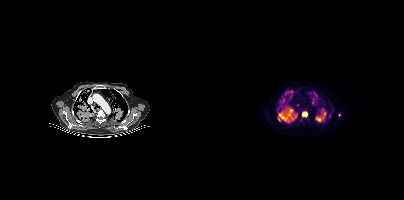
Coordinates are pixels of the whole 404×200 image, on the PET (right) panel. (showing 8 of 13 foci) PSMA-avid tumor lesion bounding boxes (x0, y0)-(x1, y1): (278, 109)-(292, 120) / (316, 108)-(325, 121) / (285, 90)-(292, 97) / (302, 111)-(307, 116) / (312, 98)-(314, 102). Small PSMA-avid foci (2 to 4 PET voxels across) near (center x, center y): (282, 100) / (316, 94) / (292, 118).